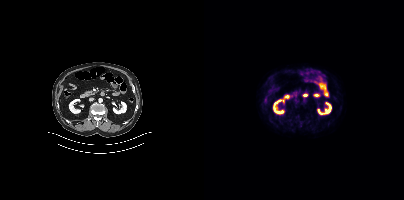
Findings: Negative for PSMA-avid disease on this slice.
- Left: CT. Right: PSMA PET, same axial level, 18F tracer
- PET matrix 200×200, 4.1 mm in-plane voxel size